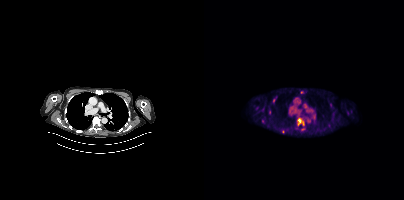
Coordinates are pixels of the whole 404×200 image, on the PET (right) panel. PSMA-avid tumor lesion bounding box (x0,y0,x1,y1): [298,118,304,125]. Small PSMA-avid focus (2 to 4 PET voxels across) near (center x, center y): (303, 129).